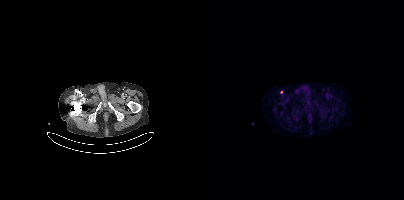
- Left: CT. Right: PSMA PET, same axial level, 18F tracer
Findings: Only PSMA-avid lesion pieces thinner than 2 PET voxels on this slice (not listed).